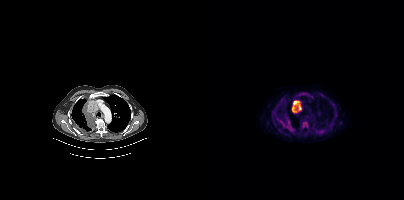
Coordinates are pixels of the whole 404×200 image, on the PET (right) panel. PSMA-avid tumor lesion bounding boxes (x1, y1, x2, y2): x1=281 y1=118 x2=292 y2=130; x1=292 y1=100 x2=301 y2=112; x1=297 y1=92 x2=305 y2=96. Small PSMA-avid focus (2 to 4 PET voxels across) near (center x, center y): (305, 122).
modality: PSMA PET/CT | tracer: 18F-PSMA | view: axial